Two-panel axial: CT | PSMA PET, 18F-PSMA tracer. Acquired on Siemens Biograph mCT Flow 20.
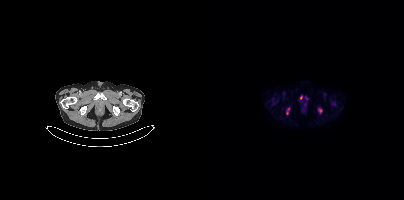
Coordinates are pixels of the whole 404×200 image, on the PET (right) panel. PSMA-avid tumor lesion bounding boxes (partial; 1 more focus not listed):
| # | x0 | y0 | x1 | y1 |
|---|---|---|---|---|
| 1 | 286 | 108 | 289 | 114 |
Small PSMA-avid foci (2 to 4 PET voxels across) near (center x, center y): (319, 110); (301, 97).